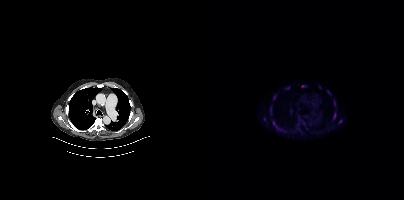
Coordinates are pixels of the whole 404×200 image, on the PET (right) panel. (showing 13 of 16 foci) PSMA-avid tumor lesion bounding boxes (x0,y0,x1,y1): [272,121,279,128] [333,111,336,119] [270,107,271,113] [273,95,275,99] [334,101,335,105] [303,121,305,125]. Small PSMA-avid foci (2 to 4 PET voxels across) near (center x, center y): (340, 121) (302, 86) (328, 92) (264, 119) (288, 87) (298, 124) (319, 87).